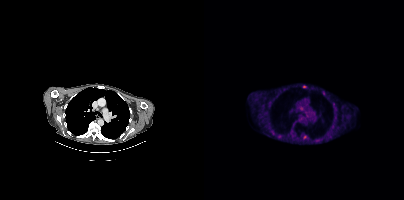
- Left: CT. Right: PSMA PET, same axial level, [18F]PSMA-1007 tracer
Findings: Coordinates are pixels of the whole 404×200 image, on the PET (right) panel. PSMA-avid tumor lesion bounding box (x0,y0,x1,y1): [303,135,307,139]. Small PSMA-avid foci (2 to 4 PET voxels across) near (center x, center y): (304, 86), (301, 108), (324, 93), (293, 123).